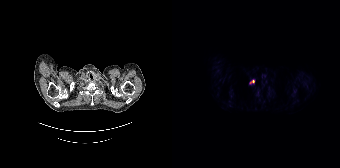
Coordinates are pixels of the whole 340×168 image, on the PET (right) panel. PSMA-avid tumor lesion bounding box (x0,y0,x1,y1): [250,80,254,83]. Paired axial CT (left) and PSMA PET (right), 18F-PSMA tracer. Slice position z = -676 mm.